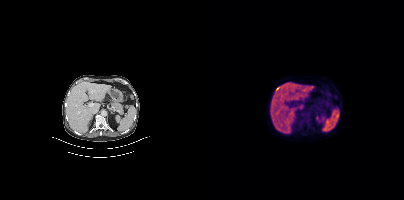
{"image_size":[404,200],"boxes_on":"pet_panel","coord_format":"x0,y0,x1,y1","psma_avid_lesions":false,"modality":"PSMA PET/CT","view":"axial","tracer":"[18F]PSMA-1007"}